modality: PSMA PET/CT | tracer: 18F-PSMA | view: axial
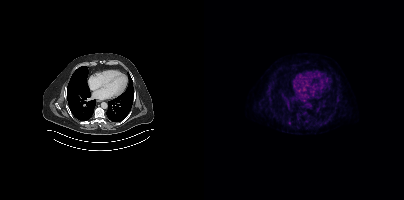
This slice has no annotated PSMA-avid lesion.